Paired axial CT (left) and PSMA PET (right), 68Ga-PSMA tracer. Acquired on Siemens Biograph 64-4R TruePoint.
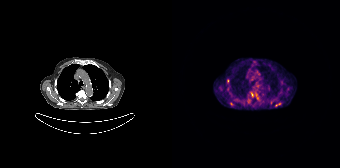
Coordinates are pixels of the whole 340×168 image, on the PET (right) panel. (showing 5 of 7 foci) PSMA-avid tumor lesion bounding box (x1, y1, x2, y2): x1=250 y1=91 x2=259 y2=100. Small PSMA-avid foci (2 to 4 PET voxels across) near (center x, center y): (231, 103); (249, 100); (227, 81); (279, 103).